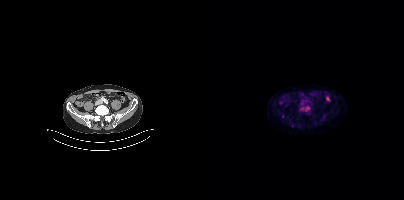
{"modality":"PSMA PET/CT","view":"axial","tracer":"18F-PSMA","image_size":[404,200],"boxes_on":"pet_panel","coord_format":"x0,y0,x1,y1","partial":true,"lesion_bboxes":[[305,106,309,111],[292,123,294,127]],"small_foci_centers":[[302,108],[282,116]]}